Paired axial CT (left) and PSMA PET (right), 18F-PSMA tracer. PET matrix 200×200, 4.1 mm in-plane voxel size.
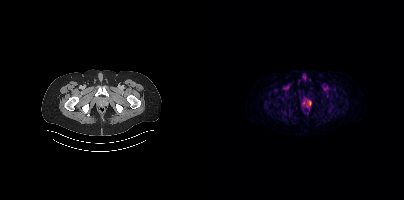
Coordinates are pixels of the whole 404×200 image, on the PET (right) panel. Small PSMA-avid focus (2 to 4 PET voxels across) near (center x, center y): (309, 103).